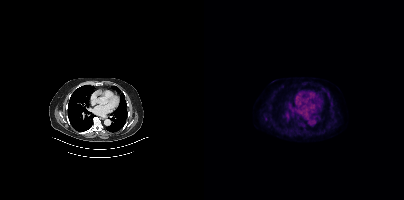
Only PSMA-avid lesion pieces thinner than 2 PET voxels on this slice (not listed).